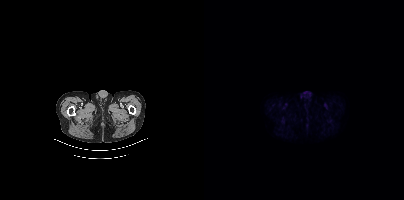
Technique: Left: CT. Right: PSMA PET, same axial level, [18F]PSMA-1007 tracer. slice 28 of 383.
Findings: No PSMA-avid tumor lesions on this slice.